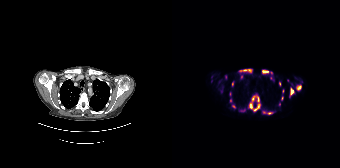
{"image_size":[340,168],"boxes_on":"pet_panel","coord_format":"x0,y0,x1,y1","partial":true,"lesion_bboxes":[[249,95,260,111],[239,69,252,72],[289,88,294,96],[296,85,301,90],[262,70,268,73],[267,112,272,114],[241,109,245,111],[271,77,274,81]],"small_foci_centers":[[232,84],[233,106],[279,83],[282,98],[264,112],[241,76],[282,91]],"modality":"PSMA PET/CT","view":"axial","tracer":"18F"}